Two-panel axial: CT | PSMA PET, 18F tracer. Slice 266 of 395.
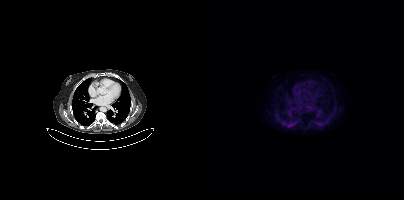
No tumor lesions annotated on this slice.